Technique: Paired axial CT (left) and PSMA PET (right), [18F]PSMA-1007 tracer.
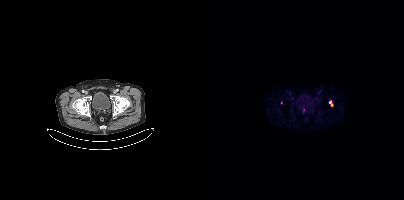
Findings: Coordinates are pixels of the whole 404×200 image, on the PET (right) panel. (showing 1 of 2 foci) Small PSMA-avid focus (2 to 4 PET voxels across) near (center x, center y): (303, 109).